- Two-panel axial: CT | PSMA PET, [18F]PSMA-1007 tracer
- slice 74 of 385
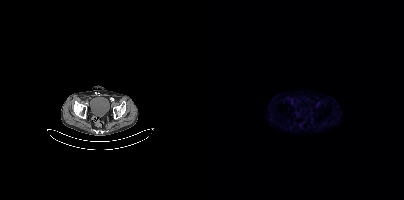
Findings: No tumor lesions annotated on this slice.